Technique: Two-panel axial: CT | PSMA PET, [18F]PSMA-1007 tracer. acquired on Siemens Biograph mCT Flow 20. slice 203 of 444.
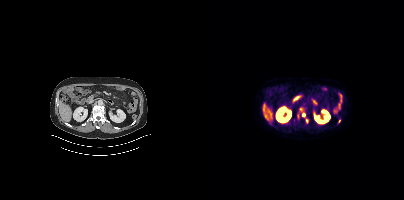
Findings: Coordinates are pixels of the whole 404×200 image, on the PET (right) panel. Small PSMA-avid foci (2 to 4 PET voxels across) near (center x, center y): (303, 114) (267, 118) (339, 120).